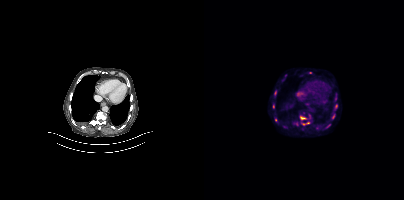
Technique: Left: CT. Right: PSMA PET, same axial level, 18F tracer. slice position z = -1141 mm.
Findings: Coordinates are pixels of the whole 404×200 image, on the PET (right) panel. (showing 11 of 12 foci) PSMA-avid tumor lesion bounding boxes (x1, y1, x2, y2): x1=300 y1=115 x2=306 y2=120 | x1=301 y1=122 x2=309 y2=125 | x1=334 y1=104 x2=337 y2=109 | x1=308 y1=71 x2=312 y2=74 | x1=332 y1=114 x2=335 y2=118. Small PSMA-avid foci (2 to 4 PET voxels across) near (center x, center y): (304, 113) | (275, 92) | (328, 125) | (285, 75) | (273, 106) | (296, 124).